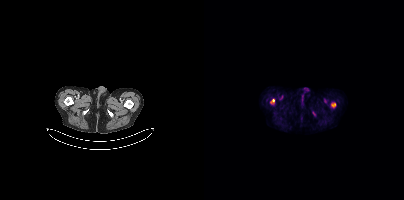
Left: CT. Right: PSMA PET, same axial level, 18F tracer. Acquired on Siemens Biograph mCT Flow 20. Slice 25 of 373. PET matrix 200×200, 4.1 mm in-plane voxel size. Coordinates are pixels of the whole 404×200 image, on the PET (right) panel. PSMA-avid tumor lesion bounding boxes (x0, y0)-(x1, y1): (270, 99)-(274, 104); (331, 103)-(335, 106).